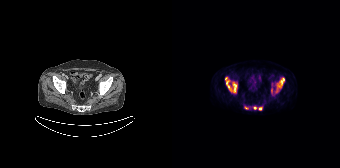
- Paired axial CT (left) and PSMA PET (right), 18F-PSMA tracer
- slice position z = -1550 mm
- PET matrix 168×168, 4.1 mm in-plane voxel size
Findings: Coordinates are pixels of the whole 340×168 image, on the PET (right) panel. PSMA-avid tumor lesion bounding boxes (x0, y0)-(x1, y1): (225, 77)-(237, 92) | (276, 77)-(284, 92) | (258, 107)-(262, 110) | (244, 106)-(248, 109). Small PSMA-avid foci (2 to 4 PET voxels across) near (center x, center y): (254, 108) | (271, 90).